modality: PSMA PET/CT | tracer: 18F | view: axial | PET matrix: 256×256
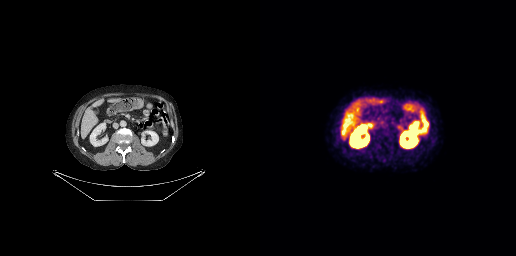
Negative for PSMA-avid disease on this slice.